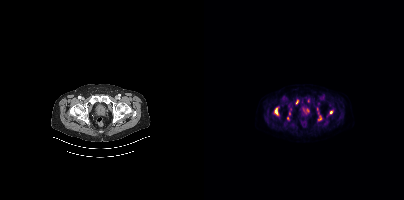
Paired axial CT (left) and PSMA PET (right), [18F]PSMA-1007 tracer. PET matrix 200×200, 4.1 mm in-plane voxel size.
Coordinates are pixels of the whole 404×200 image, on the PET (right) panel. PSMA-avid tumor lesion bounding boxes:
| # | x0 | y0 | x1 | y1 |
|---|---|---|---|---|
| 1 | 274 | 107 | 278 | 115 |
| 2 | 296 | 100 | 298 | 104 |
| 3 | 289 | 111 | 290 | 115 |
| 4 | 317 | 107 | 318 | 111 |
Small PSMA-avid foci (2 to 4 PET voxels across) near (center x, center y): (307, 110); (331, 112); (318, 120); (308, 101); (287, 118); (320, 116).